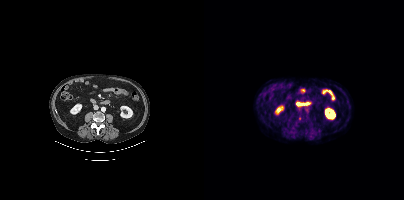
modality: PSMA PET/CT | tracer: 18F | view: axial
Coordinates are pixels of the whole 404×200 image, on the PET (right) panel. Small PSMA-avid focus (2 to 4 PET voxels across) near (center x, center y): (300, 118).